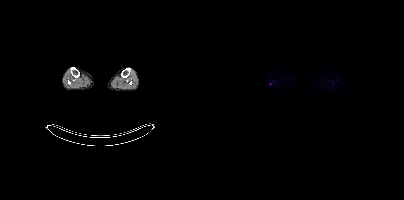
Findings: Only PSMA-avid lesion pieces thinner than 2 PET voxels on this slice (not listed).
Technique: Paired axial CT (left) and PSMA PET (right), 18F tracer. acquired on Siemens Biograph mCT Flow 20. slice position z = -1533 mm. PET matrix 200×200, 4.1 mm in-plane voxel size.